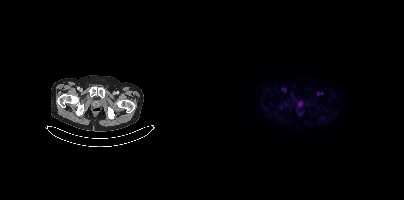
- Left: CT. Right: PSMA PET, same axial level, [18F]PSMA-1007 tracer
- slice 58 of 431
Findings: No PSMA-avid tumor lesions on this slice.